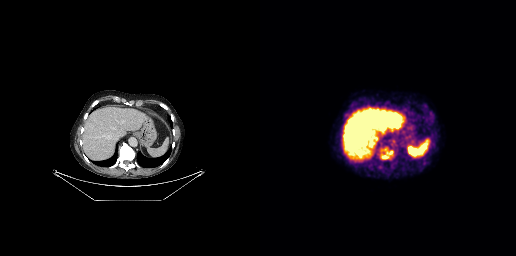
- Two-panel axial: CT | PSMA PET, 18F tracer
- PET matrix 256×256, 2.7 mm in-plane voxel size
Findings: Coordinates are pixels of the whole 516×256 image, on the PET (right) panel. PSMA-avid tumor lesion bounding box (x0, y0)-(x1, y1): (381, 151)-(392, 158). Small PSMA-avid focus (2 to 4 PET voxels across) near (center x, center y): (385, 149).